- the face region was removed for patient privacy by blanking a rectangle over the head
- Left: CT. Right: PSMA PET, same axial level, 18F-PSMA tracer
- acquired on Siemens Biograph mCT Flow 20
- slice 396 of 409
- PET matrix 200×200, 4.1 mm in-plane voxel size
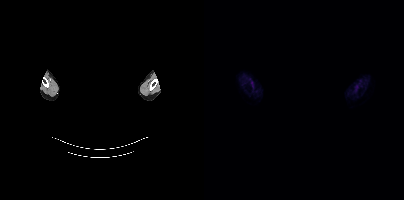
Findings: No PSMA-avid tumor lesions on this slice.